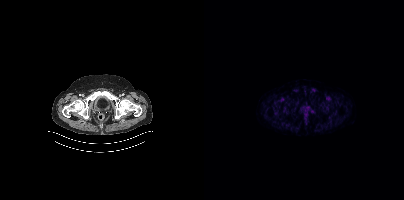
Findings: No tumor lesions annotated on this slice.
- Two-panel axial: CT | PSMA PET, 18F-PSMA tracer
- slice position z = -390 mm
- PET matrix 200×200, 4.1 mm in-plane voxel size